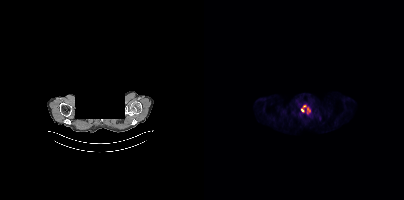
Two-panel axial: CT | PSMA PET, 18F-PSMA tracer. A rectangle over the head was blacked out to remove identifiable facial features. Coordinates are pixels of the whole 404×200 image, on the PET (right) panel. PSMA-avid tumor lesion bounding box (x1, y1, x2, y2): x1=301 y1=105 x2=310 y2=113.